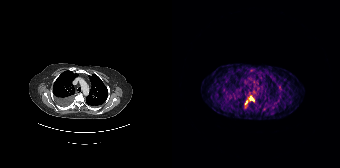
Technique: Left: CT. Right: PSMA PET, same axial level, 68Ga tracer.
Findings: Coordinates are pixels of the whole 340×168 image, on the PET (right) panel. PSMA-avid tumor lesion bounding box (x0, y0)-(x1, y1): (250, 96)-(254, 100). Small PSMA-avid foci (2 to 4 PET voxels across) near (center x, center y): (246, 106) | (246, 102).